Technique: Two-panel axial: CT | PSMA PET, 18F tracer. acquired on Siemens Biograph mCT Flow 20.
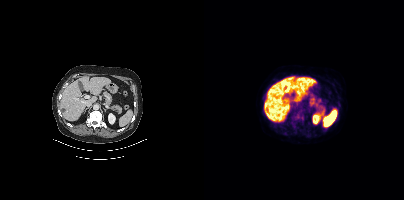
Findings: Negative for PSMA-avid disease on this slice.